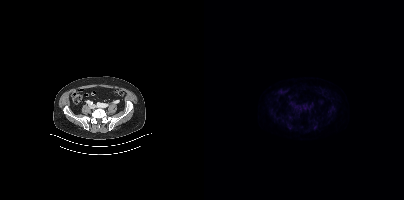
- Paired axial CT (left) and PSMA PET (right), 18F tracer
- acquired on Siemens Biograph mCT Flow 20
- slice position z = -1512 mm
- PET matrix 200×200, 4.1 mm in-plane voxel size
Findings: No PSMA-avid tumor lesions on this slice.